modality: PSMA PET/CT | tracer: 18F-PSMA | view: axial | PET matrix: 168×168
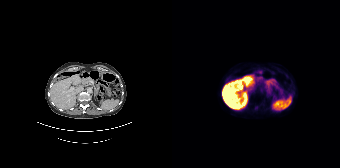
Coordinates are pixels of the whole 340×168 image, on the PET (right) panel. Small PSMA-avid focus (2 to 4 PET voxels across) near (center x, center y): (256, 107).